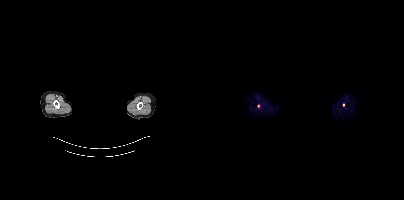
Coordinates are pixels of the whole 404×200 image, on the PET (right) panel. (showing 1 of 2 foci) Small PSMA-avid focus (2 to 4 PET voxels across) near (center x, center y): (343, 105). Paired axial CT (left) and PSMA PET (right), 18F-PSMA tracer. Acquired on Siemens Biograph mCT Flow 20. Privacy masking over the head, with the pixels inside a rectangle set to black.